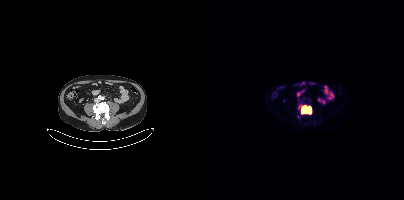
- Left: CT. Right: PSMA PET, same axial level, 18F tracer
- acquired on Siemens Biograph mCT Flow 20
- slice 139 of 403
Findings: Coordinates are pixels of the whole 404×200 image, on the PET (right) panel. PSMA-avid tumor lesion bounding box (x0, y0)-(x1, y1): (298, 104)-(311, 114). Small PSMA-avid foci (2 to 4 PET voxels across) near (center x, center y): (298, 99) / (297, 116).